Technique: Paired axial CT (left) and PSMA PET (right), 18F tracer. acquired on Siemens Biograph mCT Flow 20. slice 232 of 444. PET matrix 200×200, 4.1 mm in-plane voxel size.
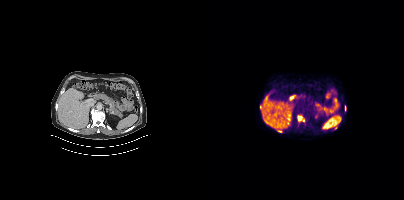
Findings: Coordinates are pixels of the whole 404×200 image, on the PET (right) panel. Small PSMA-avid foci (2 to 4 PET voxels across) near (center x, center y): (299, 118); (303, 120).